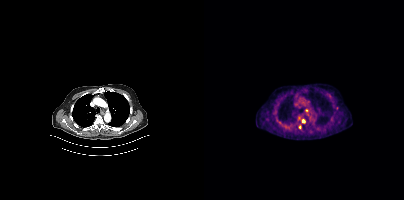
{"modality":"PSMA PET/CT","view":"axial","tracer":"[18F]PSMA-1007","image_size":[404,200],"boxes_on":"pet_panel","coord_format":"x0,y0,x1,y1","partial":true,"lesion_bboxes":[[302,119,305,123]],"small_foci_centers":[[306,110],[300,126]]}